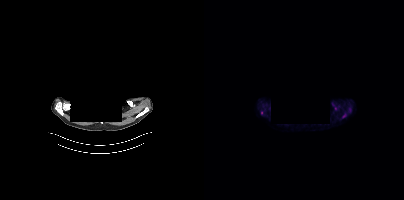
{"modality":"PSMA PET/CT","view":"axial","tracer":"18F-PSMA","image_size":[404,200],"boxes_on":"pet_panel","coord_format":"x0,y0,x1,y1","partial":true,"lesion_bboxes":[],"small_foci_centers":[[261,112]],"deidentification":"head region blanked (face removed)"}